modality: PSMA PET/CT | tracer: 18F | view: axial | PET matrix: 256×256
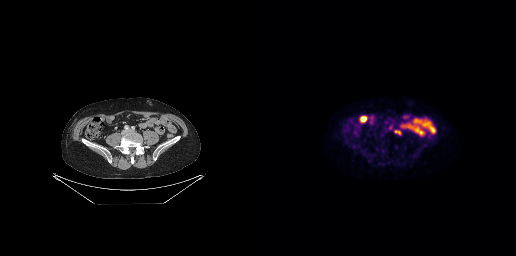
Coordinates are pixels of the whole 516×256 image, on the PET (right) panel. PSMA-avid tumor lesion bounding box (x0, y0)-(x1, y1): (395, 131)-(400, 133).